- Paired axial CT (left) and PSMA PET (right), [68Ga]Ga-PSMA-11 tracer
- PET matrix 168×168, 4.1 mm in-plane voxel size
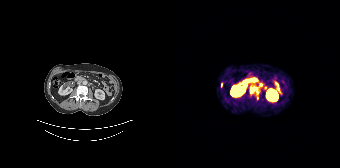
Findings: Coordinates are pixels of the whole 340×168 image, on the PET (right) panel. PSMA-avid tumor lesion bounding boxes (x1, y1, x2, y2): x1=250 y1=86 x2=259 y2=94; x1=221 y1=83 x2=222 y2=87. Small PSMA-avid focus (2 to 4 PET voxels across) near (center x, center y): (257, 97).